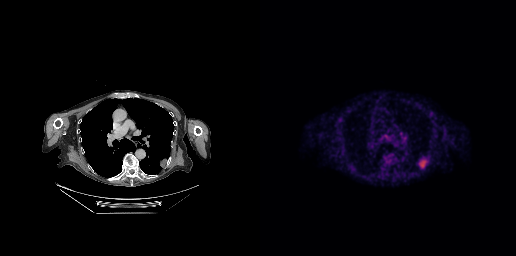
Left: CT. Right: PSMA PET, same axial level, 18F-PSMA tracer. Acquired on GE Discovery 690. PET matrix 256×256, 2.7 mm in-plane voxel size.
Coordinates are pixels of the whole 516×256 image, on the PET (right) panel. PSMA-avid tumor lesion bounding boxes:
| # | x0 | y0 | x1 | y1 |
|---|---|---|---|---|
| 1 | 419 | 160 | 426 | 167 |
| 2 | 383 | 134 | 387 | 138 |